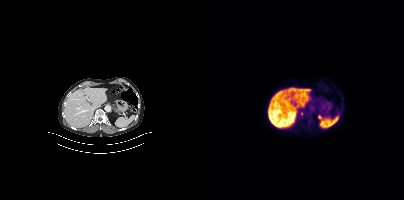
Technique: Left: CT. Right: PSMA PET, same axial level, [18F]PSMA-1007 tracer. slice 228 of 423.
Findings: Coordinates are pixels of the whole 404×200 image, on the PET (right) panel. Small PSMA-avid focus (2 to 4 PET voxels across) near (center x, center y): (301, 113).